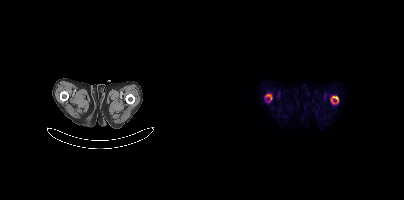
Technique: Two-panel axial: CT | PSMA PET, 18F-PSMA tracer. acquired on Siemens Biograph mCT Flow 20.
Findings: Coordinates are pixels of the whole 404×200 image, on the PET (right) panel. PSMA-avid tumor lesion bounding boxes (x0, y0)-(x1, y1): (331, 96)-(338, 103) / (266, 94)-(272, 100).